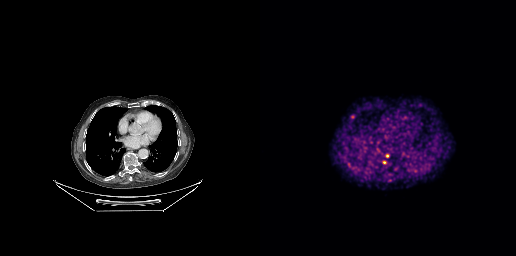
Technique: Paired axial CT (left) and PSMA PET (right), 68Ga-PSMA tracer. slice 178 of 263. PET matrix 256×256, 2.7 mm in-plane voxel size.
Findings: Coordinates are pixels of the whole 516×256 image, on the PET (right) panel. Small PSMA-avid foci (2 to 4 PET voxels across) near (center x, center y): (384, 162), (387, 155), (352, 116).